- Paired axial CT (left) and PSMA PET (right), 18F-PSMA tracer
- acquired on GE Discovery 690
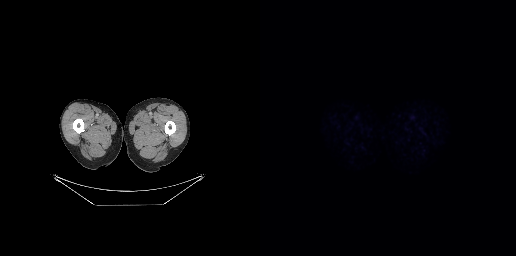
Findings: Negative for PSMA-avid disease on this slice.